Paired axial CT (left) and PSMA PET (right), 18F tracer. Slice position z = 268 mm. PET matrix 200×200, 4.1 mm in-plane voxel size.
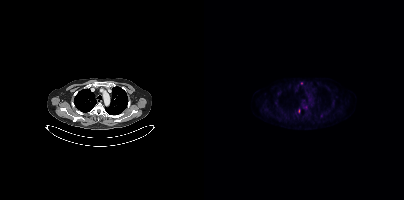
Only PSMA-avid lesion pieces thinner than 2 PET voxels on this slice (not listed).